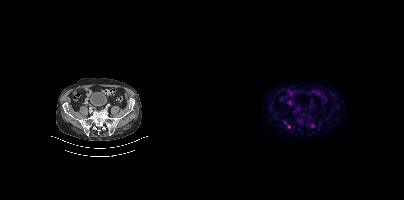
{"modality":"PSMA PET/CT","view":"axial","tracer":"[18F]PSMA-1007","image_size":[404,200],"boxes_on":"pet_panel","coord_format":"x0,y0,x1,y1","lesion_bboxes":[],"small_foci_centers":[[289,126]]}